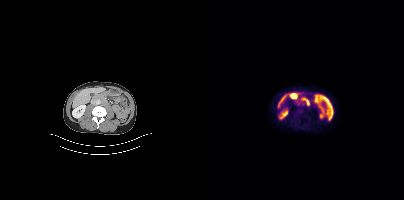
Negative for PSMA-avid disease on this slice.